Technique: Left: CT. Right: PSMA PET, same axial level, [18F]PSMA-1007 tracer. acquired on Siemens Biograph mCT Flow 20.
Note: The head region is masked for de-identification.
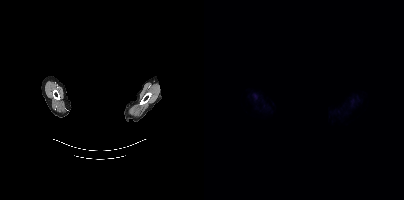
Findings: No PSMA-avid tumor lesions on this slice.